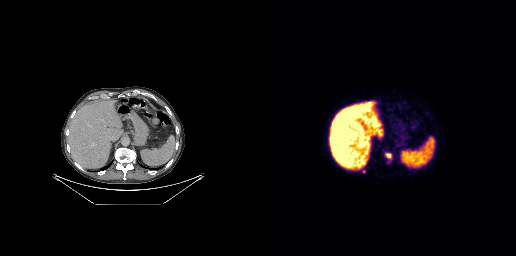
Coordinates are pixels of the whole 516×256 image, on the PET (right) panel. PSMA-avid tumor lesion bounding boxes (x0, y0)-(x1, y1): (386, 153)-(391, 158); (362, 168)-(365, 173).